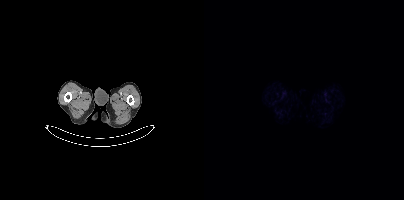
{"modality":"PSMA PET/CT","view":"axial","tracer":"18F-PSMA","image_size":[404,200],"boxes_on":"pet_panel","coord_format":"x0,y0,x1,y1","psma_avid_lesions":false}